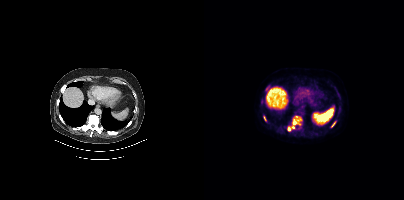
{"image_size":[404,200],"boxes_on":"pet_panel","coord_format":"x0,y0,x1,y1","lesion_bboxes":[[287,116,302,131],[265,85,270,90],[331,121,335,127],[263,116,266,121]],"modality":"PSMA PET/CT","view":"axial","tracer":"18F-PSMA"}